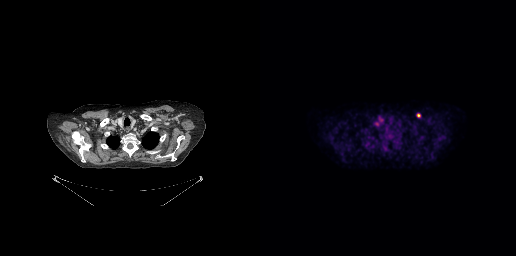
modality: PSMA PET/CT | tracer: 18F-PSMA | view: axial
Coordinates are pixels of the whole 516×256 image, on the PET (right) panel. PSMA-avid tumor lesion bounding box (x1, y1, x2, y2): x1=417 y1=113 x2=420 y2=117. Small PSMA-avid foci (2 to 4 PET voxels across) near (center x, center y): (380, 119) | (376, 124).